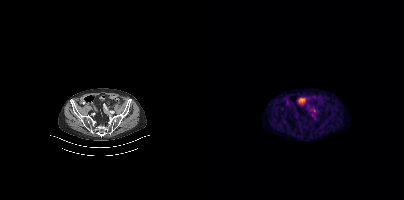
Findings: Coordinates are pixels of the whole 404×200 image, on the PET (right) panel. Small PSMA-avid focus (2 to 4 PET voxels across) near (center x, center y): (314, 110).
Technique: Two-panel axial: CT | PSMA PET, 68Ga-PSMA tracer. slice position z = -970 mm.